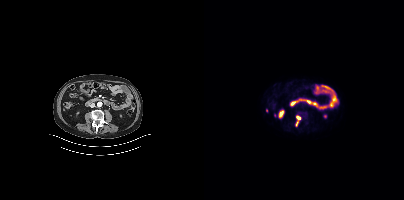
Findings: Coordinates are pixels of the whole 404×200 image, on the PET (right) panel. PSMA-avid tumor lesion bounding box (x0,y0,x1,y1): [296,116,300,125]. Small PSMA-avid focus (2 to 4 PET voxels across) near (center x, center y): (266, 110).
- Two-panel axial: CT | PSMA PET, 18F tracer
- PET matrix 200×200, 4.1 mm in-plane voxel size